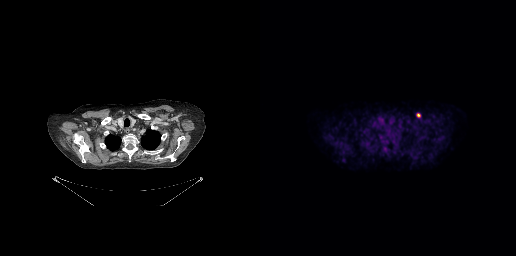
- Two-panel axial: CT | PSMA PET, 18F tracer
- acquired on GE Discovery 690
- slice 254 of 299
Findings: Coordinates are pixels of the whole 516×256 image, on the PET (right) panel. PSMA-avid tumor lesion bounding box (x0,y0,x1,y1): [416,113,420,117].